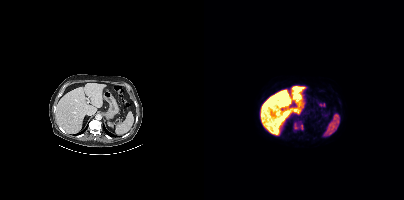
Two-panel axial: CT | PSMA PET, 18F tracer. PET matrix 200×200, 4.1 mm in-plane voxel size.
Coordinates are pixels of the whole 404×200 image, on the PET (right) panel. PSMA-avid tumor lesion bounding boxes:
| # | x0 | y0 | x1 | y1 |
|---|---|---|---|---|
| 1 | 294 | 123 | 298 | 129 |
| 2 | 300 | 124 | 303 | 129 |